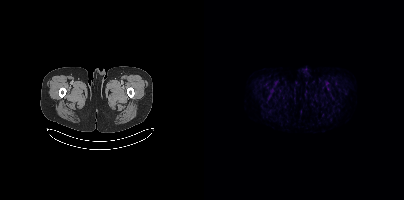
Technique: Left: CT. Right: PSMA PET, same axial level, [18F]PSMA-1007 tracer. acquired on Siemens Biograph mCT Flow 20. slice 33 of 435. PET matrix 200×200, 4.1 mm in-plane voxel size.
Findings: Coordinates are pixels of the whole 404×200 image, on the PET (right) panel. PSMA-avid tumor lesion bounding boxes (x0,y0,x1,y1): [329,90,332,97] [269,88,273,92].